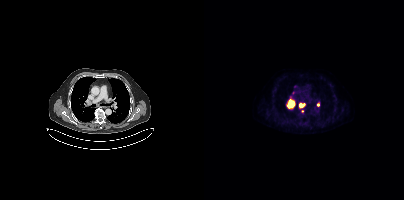
Coordinates are pixels of the whole 404×200 image, on the PET (right) panel. PSMA-avid tumor lesion bounding box (x1, y1, x2, y2): x1=299 y1=104 x2=304 y2=107.